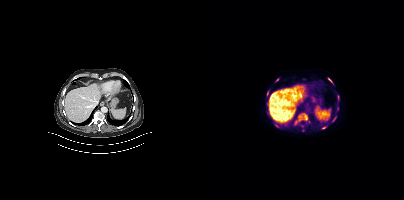
Coordinates are pixels of the whole 404×200 image, on the PET (right) panel. PSMA-avid tumor lesion bounding boxes (x0,y0,x1,y1): [328,78,332,82]; [337,95,339,99]; [333,116,336,120]; [267,91,268,95]; [322,127,326,128]. Small PSMA-avid foci (2 to 4 PET voxels across) near (center x, center y): (277, 79); (295, 123).